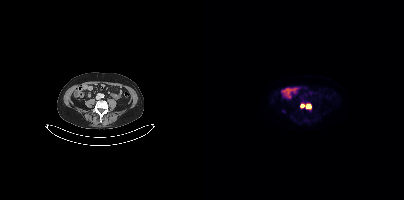
Paired axial CT (left) and PSMA PET (right), 18F tracer. Acquired on Siemens Biograph mCT Flow 20. Slice 156 of 421. PET matrix 200×200, 4.1 mm in-plane voxel size. Coordinates are pixels of the whole 404×200 image, on the PET (right) panel. PSMA-avid tumor lesion bounding box (x0,y0,x1,y1): [306,104,311,108]. Small PSMA-avid focus (2 to 4 PET voxels across) near (center x, center y): (302, 105).